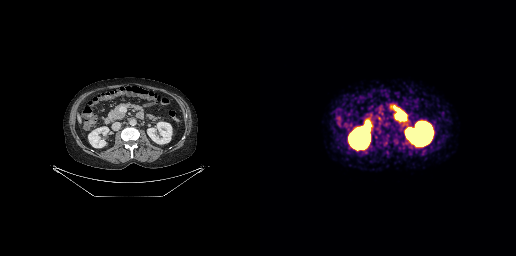
{"modality":"PSMA PET/CT","view":"axial","tracer":"68Ga-PSMA","image_size":[516,256],"boxes_on":"pet_panel","coord_format":"x0,y0,x1,y1","psma_avid_lesions":false}